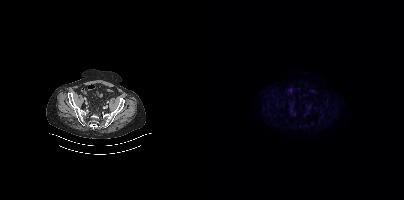
No PSMA-avid tumor lesions on this slice. Paired axial CT (left) and PSMA PET (right), 18F tracer.